de-identification: rectangular block over head set to black | modality: PSMA PET/CT | tracer: 68Ga | view: axial | PET matrix: 256×256
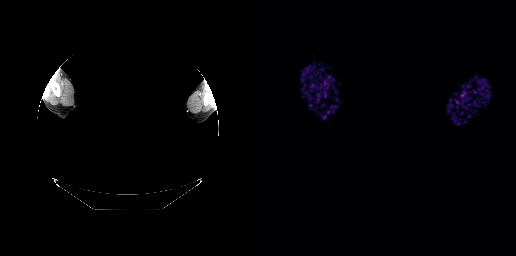
This slice has no annotated PSMA-avid lesion.